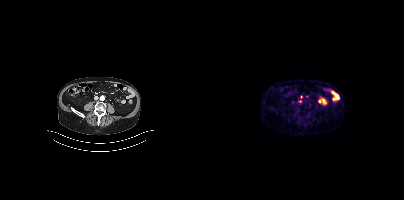
{"modality":"PSMA PET/CT","view":"axial","tracer":"[68Ga]Ga-PSMA-11","image_size":[404,200],"boxes_on":"pet_panel","coord_format":"x0,y0,x1,y1","partial":true,"lesion_bboxes":[],"small_foci_centers":[[300,101],[301,96]]}